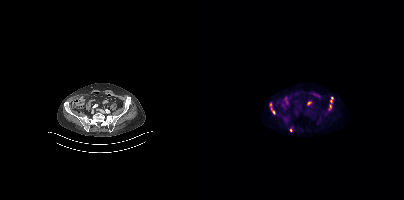
Coordinates are pixels of the whole 404×200 image, on the PET (right) panel. PSMA-avid tumor lesion bounding boxes (x1, y1, x2, y2): x1=328 y1=97 x2=333 y2=110 | x1=269 y1=102 x2=275 y2=114. Small PSMA-avid focus (2 to 4 PET voxels across) near (center x, center y): (291, 129). Two-panel axial: CT | PSMA PET, 18F tracer.